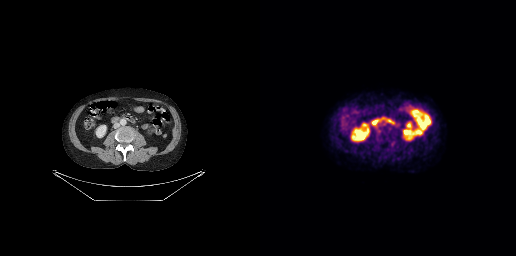
- Left: CT. Right: PSMA PET, same axial level, 18F-PSMA tracer
- acquired on GE Discovery 690
- slice position z = -524 mm
Findings: No PSMA-avid tumor lesions on this slice.